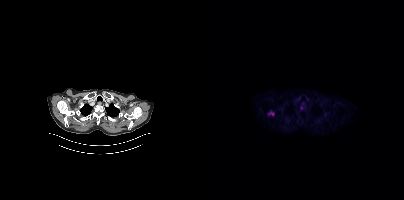
{"modality":"PSMA PET/CT","view":"axial","tracer":"18F-PSMA","image_size":[404,200],"boxes_on":"pet_panel","coord_format":"x0,y0,x1,y1","partial":true,"lesion_bboxes":[[268,112,274,115]]}